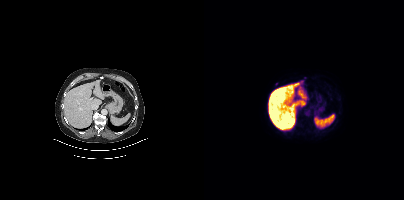
modality: PSMA PET/CT | tracer: 18F-PSMA | view: axial
Coordinates are pixels of the whole 404×200 image, on the PET (right) panel. (showing 1 of 2 foci) Small PSMA-avid focus (2 to 4 PET voxels across) near (center x, center y): (276, 83).